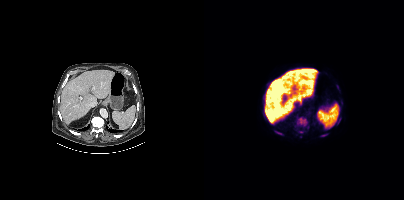
modality: PSMA PET/CT | tracer: 18F | view: axial | PET matrix: 200×200
Coordinates are pixels of the whole 404×200 image, on the PET (right) panel. (showing 8 of 10 foci) PSMA-avid tumor lesion bounding boxes (x0,y0,x1,y1): [296,116,307,126], [336,85,339,90], [270,123,274,125], [278,132,282,134], [299,131,303,132]. Small PSMA-avid foci (2 to 4 PET voxels across) near (center x, center y): (322, 135), (338, 123), (307, 127).